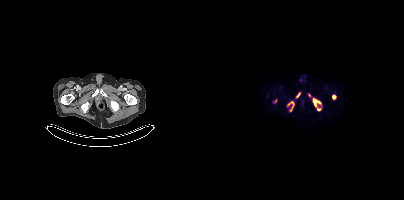
Coordinates are pixels of the whole 404×200 image, on the PET (right) panel. (showing 5 of 6 foci) PSMA-avid tumor lesion bounding boxes (x0, y0)-(x1, y1): (313, 98)-(321, 110) | (288, 101)-(294, 111) | (332, 95)-(335, 99) | (297, 92)-(300, 97). Small PSMA-avid focus (2 to 4 PET voxels across) near (center x, center y): (275, 100). Left: CT. Right: PSMA PET, same axial level, 18F-PSMA tracer. Acquired on Siemens Biograph mCT Flow 20. Slice 492 of 963.